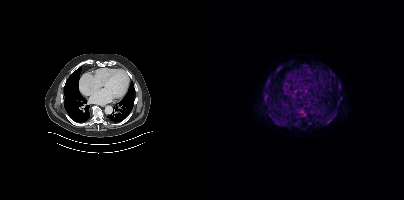
- Two-panel axial: CT | PSMA PET, [18F]PSMA-1007 tracer
- acquired on Siemens Biograph mCT Flow 20
Findings: Coordinates are pixels of the whole 404×200 image, on the PET (right) panel. (showing 12 of 13 foci) PSMA-avid tumor lesion bounding boxes (x1, y1, x2, y2): x1=298 y1=107 x2=307 y2=117; x1=326 y1=113 x2=336 y2=123; x1=265 y1=79 x2=270 y2=86; x1=275 y1=120 x2=281 y2=125; x1=268 y1=113 x2=273 y2=118; x1=263 y1=96 x2=268 y2=101; x1=338 y1=97 x2=342 y2=101; x1=276 y1=67 x2=280 y2=71; x1=338 y1=84 x2=341 y2=88. Small PSMA-avid foci (2 to 4 PET voxels across) near (center x, center y): (309, 122); (305, 65); (269, 76).